Paired axial CT (left) and PSMA PET (right), 18F-PSMA tracer. Slice position z = -1167 mm. PET matrix 200×200, 4.1 mm in-plane voxel size.
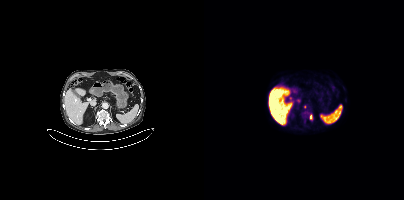
Coordinates are pixels of the whole 404×200 image, on the PET (right) panel. PSMA-avid tumor lesion bounding box (x0, y0)-(x1, y1): (303, 111)-(312, 119). Small PSMA-avid focus (2 to 4 PET voxels across) near (center x, center y): (305, 106).